Paired axial CT (left) and PSMA PET (right), 18F tracer. Acquired on GE Discovery 690.
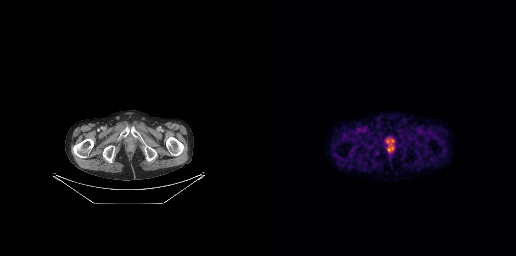
Coordinates are pixels of the whole 516×256 image, on the PET (right) panel. PSMA-avid tumor lesion bounding boxes:
| # | x0 | y0 | x1 | y1 |
|---|---|---|---|---|
| 1 | 385 | 137 | 391 | 145 |